Technique: Left: CT. Right: PSMA PET, same axial level, 18F-PSMA tracer.
Note: Head region blanked for anonymization (face removed).
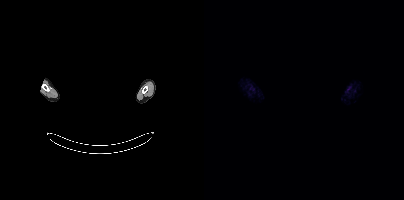
Findings: No tumor lesions annotated on this slice.